Technique: Left: CT. Right: PSMA PET, same axial level, [18F]PSMA-1007 tracer. slice 237 of 421.
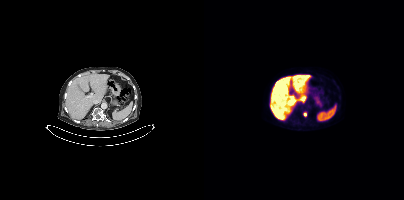
Findings: Coordinates are pixels of the whole 404×200 image, on the PET (right) panel. PSMA-avid tumor lesion bounding box (x1, y1, x2, y2): x1=303 y1=112 x2=306 y2=116.